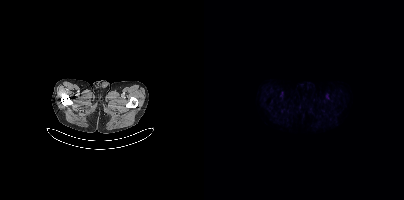
{"modality":"PSMA PET/CT","view":"axial","tracer":"[18F]PSMA-1007","image_size":[404,200],"boxes_on":"pet_panel","coord_format":"x0,y0,x1,y1","psma_avid_lesions":false}